modality: PSMA PET/CT | tracer: [18F]PSMA-1007 | view: axial
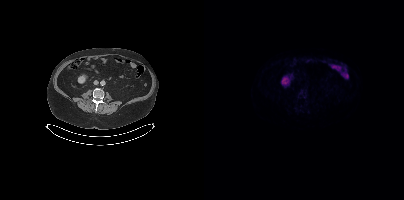
No tumor lesions annotated on this slice.